Left: CT. Right: PSMA PET, same axial level, [18F]PSMA-1007 tracer. PET matrix 200×200, 4.1 mm in-plane voxel size.
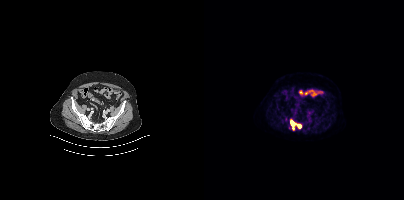
Coordinates are pixels of the whole 404×200 image, on the PET (right) panel. PSMA-avid tumor lesion bounding box (x0, y0)-(x1, y1): (290, 119)-(301, 130).